- the head region is masked for de-identification
- Left: CT. Right: PSMA PET, same axial level, 68Ga-PSMA tracer
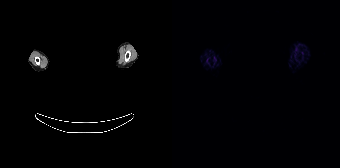
Findings: Negative for PSMA-avid disease on this slice.